Paired axial CT (left) and PSMA PET (right), 18F tracer. Acquired on Siemens Biograph mCT Flow 20. Slice position z = -868 mm. PET matrix 200×200, 4.1 mm in-plane voxel size.
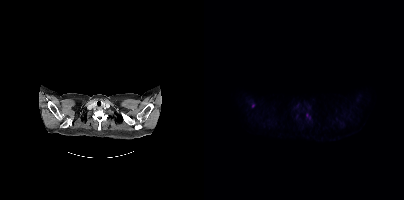
Coordinates are pixels of the whole 404×200 image, on the PET (right) panel. (showing 1 of 2 foci) Small PSMA-avid focus (2 to 4 PET voxels across) near (center x, center y): (307, 114).